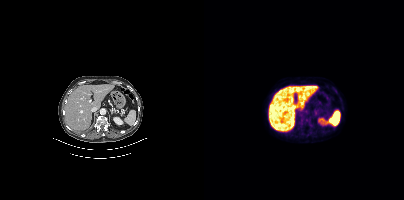
Left: CT. Right: PSMA PET, same axial level, 18F tracer. Coordinates are pixels of the whole 404×200 image, on the PET (right) panel. Small PSMA-avid focus (2 to 4 PET voxels across) near (center x, center y): (335, 90).